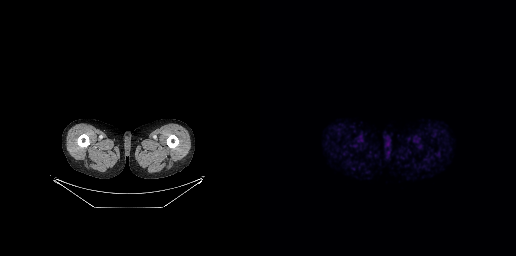
Technique: Paired axial CT (left) and PSMA PET (right), 68Ga tracer. slice 4 of 189. PET matrix 256×256, 2.7 mm in-plane voxel size.
Findings: This slice has no annotated PSMA-avid lesion.